Two-panel axial: CT | PSMA PET, [18F]PSMA-1007 tracer. Acquired on Siemens Biograph mCT Flow 20.
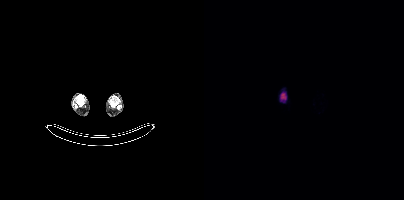
Coordinates are pixels of the whole 404×200 image, on the PET (right) panel. PSMA-avid tumor lesion bounding boxes:
| # | x0 | y0 | x1 | y1 |
|---|---|---|---|---|
| 1 | 281 | 93 | 285 | 99 |